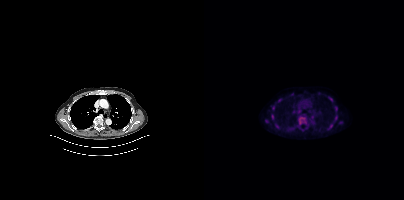
Findings: Coordinates are pixels of the whole 404×200 image, on the PET (right) panel. PSMA-avid tumor lesion bounding boxes (x1, y1, x2, y2): x1=298 y1=116 x2=305 y2=123 | x1=335 y1=106 x2=337 y2=111. Small PSMA-avid foci (2 to 4 PET voxels across) near (center x, center y): (335, 119) | (331, 98) | (272, 116) | (273, 108) | (279, 100) | (266, 121) | (327, 128).
- Two-panel axial: CT | PSMA PET, [18F]PSMA-1007 tracer
- acquired on Siemens Biograph mCT Flow 20
- slice position z = -361 mm
- PET matrix 200×200, 4.1 mm in-plane voxel size